Technique: Paired axial CT (left) and PSMA PET (right), 68Ga-PSMA tracer. PET matrix 200×200, 4.1 mm in-plane voxel size.
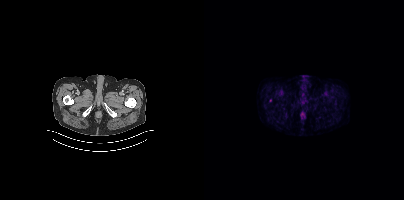
Findings: Coordinates are pixels of the whole 404×200 image, on the PET (right) panel. Small PSMA-avid focus (2 to 4 PET voxels across) near (center x, center y): (270, 100).